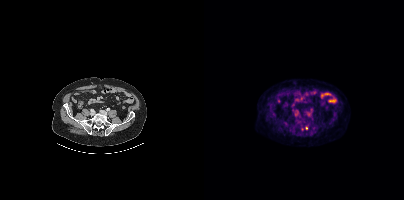
Findings: Coordinates are pixels of the whole 404×200 image, on the PET (right) panel. (showing 1 of 2 foci) Small PSMA-avid focus (2 to 4 PET voxels across) near (center x, center y): (306, 128).
- Left: CT. Right: PSMA PET, same axial level, 18F tracer
- acquired on Siemens Biograph mCT Flow 20
- slice position z = -1240 mm
- PET matrix 200×200, 4.1 mm in-plane voxel size